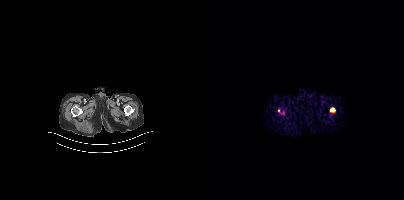
Findings: Coordinates are pixels of the whole 404×200 image, on the PET (right) panel. PSMA-avid tumor lesion bounding boxes (x0,y0,x1,y1): [330,107,335,113], [278,109,284,115].
Technique: Left: CT. Right: PSMA PET, same axial level, 18F-PSMA tracer. acquired on Siemens Biograph mCT Flow 20.